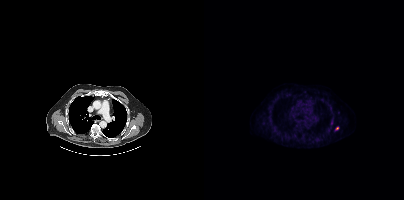
Coordinates are pixels of the whole 404×200 image, on the PET (right) panel. Small PSMA-avid focus (2 to 4 PET voxels across) near (center x, center y): (337, 128).